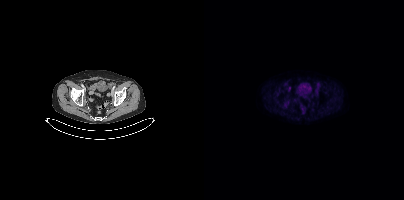
{"modality":"PSMA PET/CT","view":"axial","tracer":"[18F]PSMA-1007","image_size":[404,200],"boxes_on":"pet_panel","coord_format":"x0,y0,x1,y1","lesion_bboxes":[],"small_foci_centers":[[289,87]]}